- Left: CT. Right: PSMA PET, same axial level, [18F]PSMA-1007 tracer
- acquired on Siemens Biograph mCT Flow 20
- slice position z = -388 mm
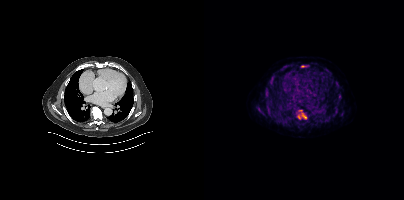
Findings: Coordinates are pixels of the whole 404×200 image, on the PET (right) panel. PSMA-avid tumor lesion bounding boxes (x0, y0)-(x1, y1): (298, 110)-(305, 116); (266, 103)-(270, 108); (269, 113)-(273, 117); (272, 73)-(276, 77); (332, 113)-(336, 116); (301, 65)-(305, 67); (337, 99)-(340, 103). Small PSMA-avid foci (2 to 4 PET voxels across) near (center x, center y): (336, 82); (267, 89); (324, 68); (342, 114); (266, 98); (306, 118).